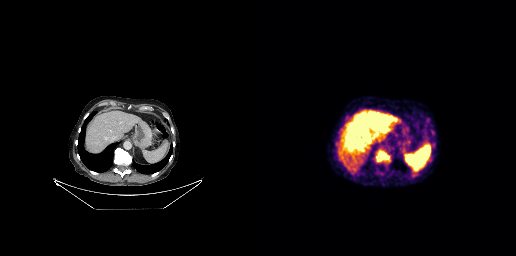
Technique: Left: CT. Right: PSMA PET, same axial level, [18F]PSMA-1007 tracer. acquired on GE Discovery 690. slice position z = -418 mm. PET matrix 256×256, 2.7 mm in-plane voxel size.
Findings: Coordinates are pixels of the whole 516×256 image, on the PET (right) panel. (showing 3 of 4 foci) PSMA-avid tumor lesion bounding boxes (x0,y0,x1,y1): [376,154,389,161], [431,130,434,135], [427,118,429,122].